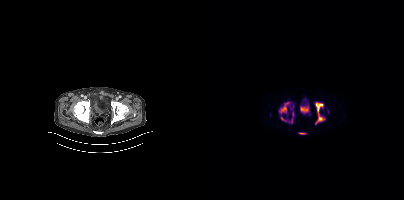
Findings: Coordinates are pixels of the whole 404×200 image, on the PET (right) panel. (showing 4 of 6 foci) PSMA-avid tumor lesion bounding boxes (x1, y1, x2, y2): x1=316 y1=103 x2=325 y2=123 | x1=279 y1=102 x2=289 y2=113 | x1=281 y1=117 x2=286 y2=121 | x1=299 y1=133 x2=305 y2=134.
- Paired axial CT (left) and PSMA PET (right), 18F-PSMA tracer
- PET matrix 200×200, 4.1 mm in-plane voxel size